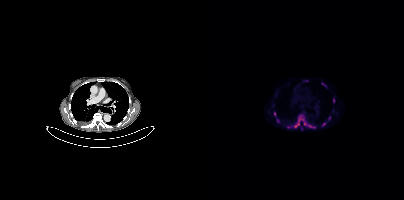
{"modality":"PSMA PET/CT","view":"axial","tracer":"18F","image_size":[404,200],"boxes_on":"pet_panel","coord_format":"x0,y0,x1,y1","partial":true,"lesion_bboxes":[[294,115,315,128]],"small_foci_centers":[[323,124],[333,100],[274,113],[329,118],[277,120],[322,83]]}